- Left: CT. Right: PSMA PET, same axial level, 18F tracer
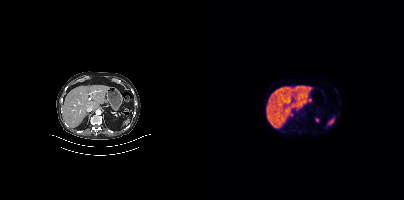
Findings: Negative for PSMA-avid disease on this slice.